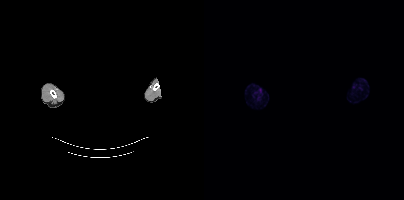
{"modality":"PSMA PET/CT","view":"axial","tracer":"18F","image_size":[404,200],"boxes_on":"pet_panel","coord_format":"x0,y0,x1,y1","de-identification":"face masked with black rectangle","psma_avid_lesions":false}